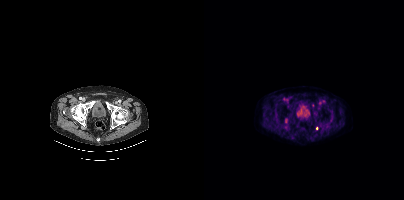
Coordinates are pixels of the whole 404×200 image, on the PET (right) panel. Small PSMA-avid focus (2 to 4 PET voxels across) near (center x, center y): (316, 128).